de-identification: head region blanked (face removed) | modality: PSMA PET/CT | tracer: [68Ga]Ga-PSMA-11 | view: axial | PET matrix: 256×256
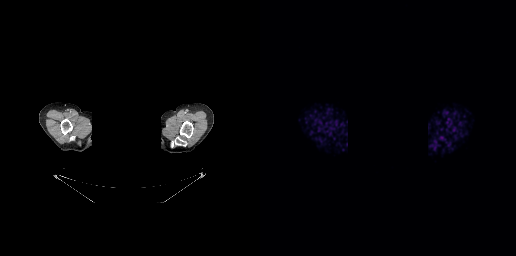
No tumor lesions annotated on this slice.